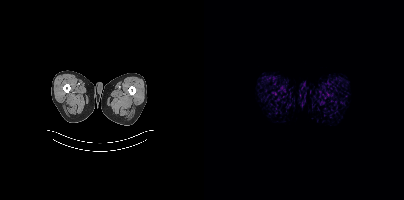
{"modality":"PSMA PET/CT","view":"axial","tracer":"[68Ga]Ga-PSMA-11","image_size":[404,200],"boxes_on":"pet_panel","coord_format":"x0,y0,x1,y1","psma_avid_lesions":false}